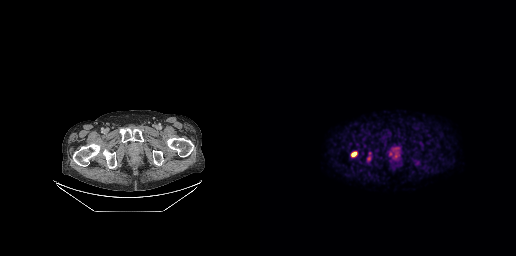
- Two-panel axial: CT | PSMA PET, [18F]PSMA-1007 tracer
- acquired on GE Discovery 690
- PET matrix 256×256, 2.7 mm in-plane voxel size
Findings: Coordinates are pixels of the whole 516×256 image, on the PET (right) panel. PSMA-avid tumor lesion bounding boxes (x0,y0,x1,y1): [351,152,356,156]; [367,158,370,162].